Paired axial CT (left) and PSMA PET (right), [18F]PSMA-1007 tracer. PET matrix 200×200, 4.1 mm in-plane voxel size.
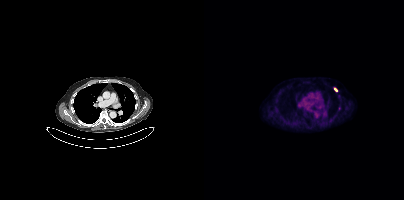
Coordinates are pixels of the whole 404×200 image, on the PET (right) panel. Small PSMA-avid focus (2 to 4 PET voxels across) near (center x, center y): (336, 89).